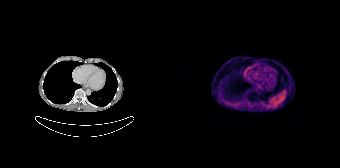
No PSMA-avid tumor lesions on this slice.